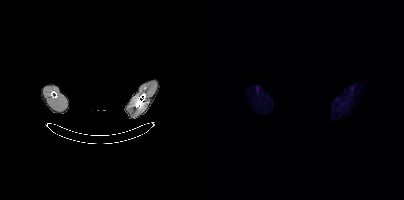
- de-identified by setting a box covering the face to black before release
- Two-panel axial: CT | PSMA PET, 18F tracer
Findings: Negative for PSMA-avid disease on this slice.